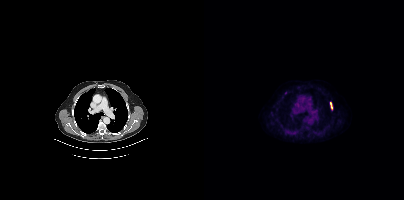
Coordinates are pixels of the whole 404×200 image, on the PET (right) panel. PSMA-avid tumor lesion bounding box (x0, y0)-(x1, y1): (330, 102)-(332, 109).